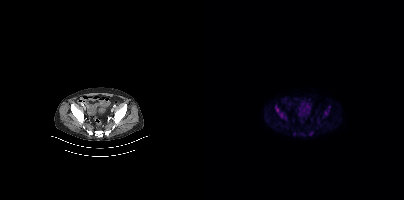
Paired axial CT (left) and PSMA PET (right), [18F]PSMA-1007 tracer. Slice 109 of 427. PET matrix 200×200, 4.1 mm in-plane voxel size.
Coordinates are pixels of the whole 404×200 image, on the PET (right) panel. PSMA-avid tumor lesion bounding boxes (partial; 1 more focus not listed):
| # | x0 | y0 | x1 | y1 |
|---|---|---|---|---|
| 1 | 275 | 105 | 283 | 118 |
| 2 | 324 | 109 | 329 | 115 |
Small PSMA-avid foci (2 to 4 PET voxels across) near (center x, center y): (311, 133); (285, 118); (294, 133).